modality: PSMA PET/CT | tracer: 18F | view: axial | PET matrix: 200×200
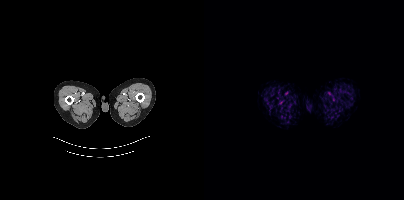
This slice has no annotated PSMA-avid lesion.